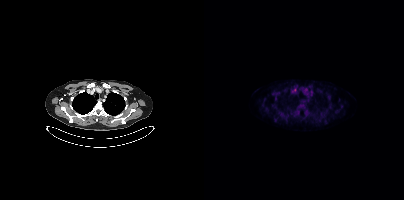
Coordinates are pixels of the whole 404×200 image, on the PET (right) panel. Small PSMA-avid focus (2 to 4 PET voxels across) near (center x, center y): (294, 89).